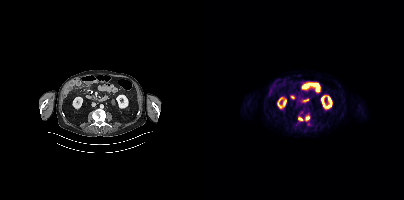
Technique: Two-panel axial: CT | PSMA PET, [18F]PSMA-1007 tracer. acquired on Siemens Biograph mCT Flow 20.
Findings: Coordinates are pixels of the whole 404×200 image, on the PET (right) panel. PSMA-avid tumor lesion bounding box (x0,y0,x1,y1): [298,117,302,120]. Small PSMA-avid focus (2 to 4 PET voxels across) near (center x, center y): (307, 117).